Two-panel axial: CT | PSMA PET, 18F tracer. Slice 163 of 427. PET matrix 200×200, 4.1 mm in-plane voxel size.
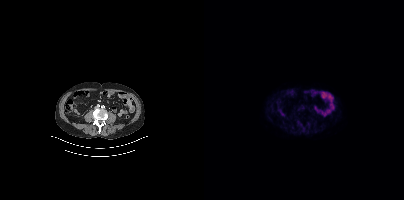
No tumor lesions annotated on this slice.